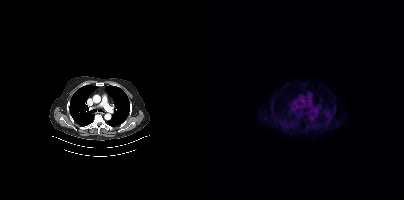
No PSMA-avid tumor lesions on this slice. Left: CT. Right: PSMA PET, same axial level, 18F-PSMA tracer. Slice 312 of 425. PET matrix 200×200, 4.1 mm in-plane voxel size.